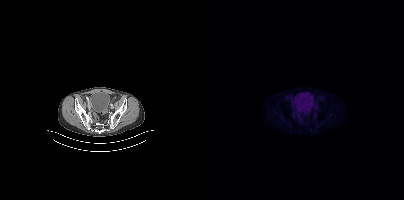
Left: CT. Right: PSMA PET, same axial level, 18F-PSMA tracer. Acquired on Siemens Biograph mCT Flow 20. PET matrix 200×200, 4.1 mm in-plane voxel size. Negative for PSMA-avid disease on this slice.